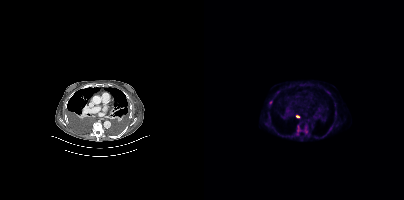
{"modality":"PSMA PET/CT","view":"axial","tracer":"18F","image_size":[404,200],"boxes_on":"pet_panel","coord_format":"x0,y0,x1,y1","lesion_bboxes":[[297,125,302,131],[304,129,308,134]],"small_foci_centers":[[270,102],[297,116]]}